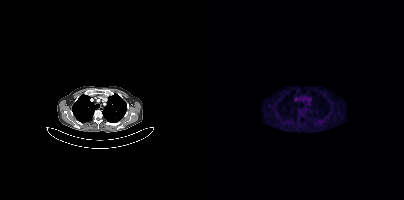
Findings: No PSMA-avid tumor lesions on this slice.
- Paired axial CT (left) and PSMA PET (right), 18F tracer
- PET matrix 200×200, 4.1 mm in-plane voxel size